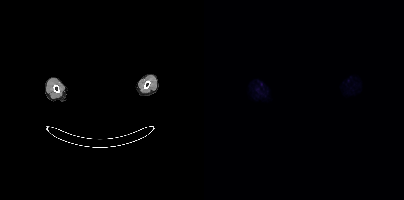
Findings: Negative for PSMA-avid disease on this slice.
- Two-panel axial: CT | PSMA PET, [18F]PSMA-1007 tracer
- acquired on Siemens Biograph mCT Flow 20
- slice 380 of 403
- PET matrix 200×200, 4.1 mm in-plane voxel size
- any black rectangle over the head is a privacy mask, not anatomy